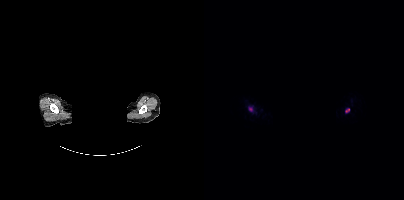
{"modality":"PSMA PET/CT","view":"axial","tracer":"18F","image_size":[404,200],"boxes_on":"pet_panel","coord_format":"x0,y0,x1,y1","lesion_bboxes":[[248,107,253,111],[345,108,349,112]],"de-identification":"head region blacked out before release"}